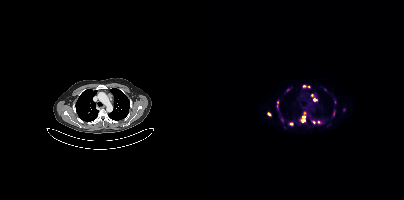
{"modality":"PSMA PET/CT","view":"axial","tracer":"[18F]PSMA-1007","image_size":[404,200],"boxes_on":"pet_panel","coord_format":"x0,y0,x1,y1","partial":true,"lesion_bboxes":[[301,112,305,122],[302,85,310,87],[311,94,315,100],[333,111,335,116],[281,118,283,122]],"small_foci_centers":[[318,121],[291,124],[313,121],[269,114],[277,102],[325,89],[335,102],[344,109],[287,89]]}